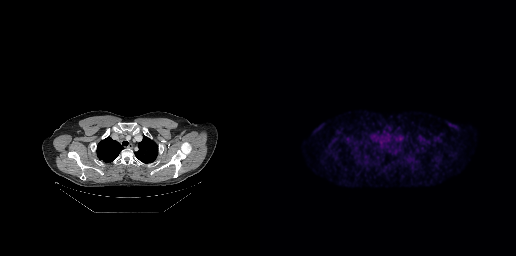
This slice has no annotated PSMA-avid lesion.